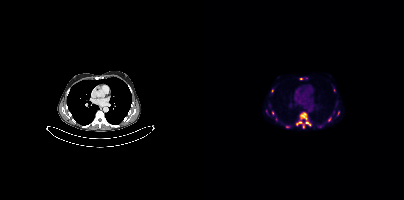
Coordinates are pixels of the whole 404×200 image, on the PET (right) panel. (showing 9 of 12 foci) PSMA-avid tumor lesion bounding boxes (x0, y0)-(x1, y1): (296, 112)-(311, 128); (328, 117)-(331, 121); (272, 111)-(274, 115); (337, 111)-(339, 115). Small PSMA-avid foci (2 to 4 PET voxels across) near (center x, center y): (301, 78); (272, 91); (266, 111); (287, 126); (320, 126).
modality: PSMA PET/CT | tracer: [18F]PSMA-1007 | view: axial | PET matrix: 200×200